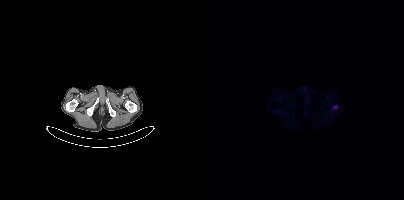
- Paired axial CT (left) and PSMA PET (right), 18F-PSMA tracer
- PET matrix 200×200, 4.1 mm in-plane voxel size
Findings: Only PSMA-avid lesion pieces thinner than 2 PET voxels on this slice (not listed).